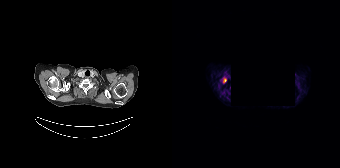
modality: PSMA PET/CT | tracer: 68Ga-PSMA | view: axial | PET matrix: 168×168 | redaction: rectangle blanked before release
Coordinates are pixels of the whole 340×168 image, on the PET (right) panel. PSMA-avid tumor lesion bounding box (x0, y0)-(x1, y1): (223, 78)-(226, 82).